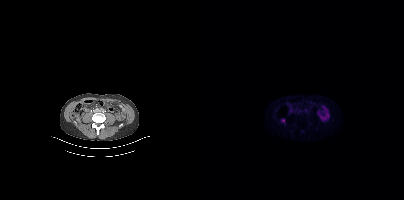
Coordinates are pixels of the whole 404×200 image, on the PET (right) panel. Small PSMA-avid focus (2 to 4 PET voxels across) near (center x, center y): (282, 120). Paired axial CT (left) and PSMA PET (right), [18F]PSMA-1007 tracer. Slice position z = -1404 mm. PET matrix 200×200, 4.1 mm in-plane voxel size.